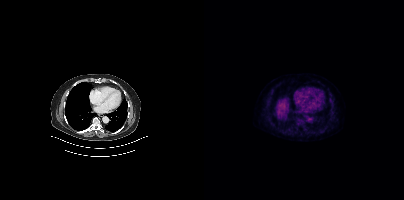
No PSMA-avid tumor lesions on this slice.